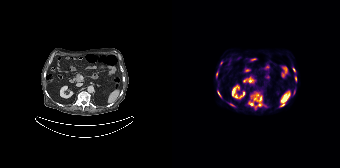
Findings: Coordinates are pixels of the whole 340×168 image, on the PET (right) panel. PSMA-avid tumor lesion bounding boxes (x1, y1, x2, y2): x1=248 y1=93 x2=262 y2=107 / x1=217 y1=91 x2=221 y2=97 / x1=280 y1=103 x2=284 y2=106 / x1=216 y1=72 x2=217 y2=77 / x1=230 y1=103 x2=234 y2=106 / x1=295 y1=77 x2=296 y2=81. Small PSMA-avid foci (2 to 4 PET voxels across) near (center x, center y): (294, 70) / (221, 62) / (293, 93).
Technique: Paired axial CT (left) and PSMA PET (right), [18F]PSMA-1007 tracer. PET matrix 168×168, 4.1 mm in-plane voxel size.